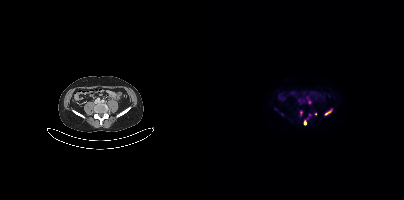
- Paired axial CT (left) and PSMA PET (right), 18F tracer
- slice position z = 34 mm
- PET matrix 200×200, 4.1 mm in-plane voxel size
Findings: Coordinates are pixels of the whole 404×200 image, on the PET (right) panel. (showing 5 of 6 foci) PSMA-avid tumor lesion bounding box (x0,y0,x1,y1): [325,110,331,115]. Small PSMA-avid foci (2 to 4 PET voxels across) near (center x, center y): (309, 102) (305, 122) (300, 112) (281, 114).